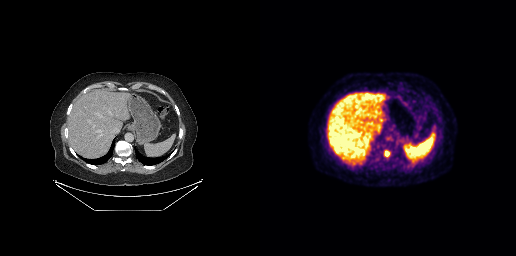
Coordinates are pixels of the whole 516×256 image, on the PET (right) panel. Small PSMA-avid focus (2 to 4 PET voxels across) near (center x, center y): (386, 153).